Technique: Two-panel axial: CT | PSMA PET, 68Ga tracer. acquired on Siemens Biograph mCT Flow 20. slice 405 of 444.
Note: A rectangular block over the head has been blanked out for de-identification.
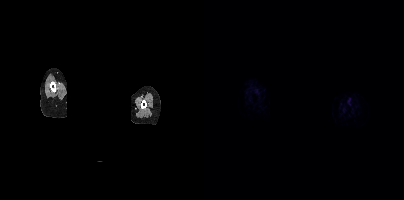
Findings: No PSMA-avid tumor lesions on this slice.